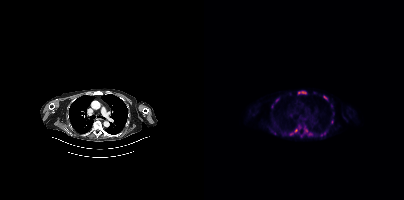
Two-panel axial: CT | PSMA PET, 18F-PSMA tracer. Slice position z = -960 mm. Coordinates are pixels of the whole 404×200 image, on the PET (right) panel. (showing 10 of 11 foci) PSMA-avid tumor lesion bounding boxes (x1, y1, x2, y2): x1=305 y1=129 x2=312 y2=136; x1=289 y1=129 x2=297 y2=135; x1=320 y1=131 x2=326 y2=136; x1=271 y1=129 x2=276 y2=134; x1=298 y1=91 x2=305 y2=93; x1=323 y1=95 x2=327 y2=100; x1=275 y1=98 x2=279 y2=102. Small PSMA-avid foci (2 to 4 PET voxels across) near (center x, center y): (299, 126); (272, 106); (283, 134).